- Paired axial CT (left) and PSMA PET (right), [18F]PSMA-1007 tracer
- acquired on Siemens Biograph mCT Flow 20
- PET matrix 200×200, 4.1 mm in-plane voxel size
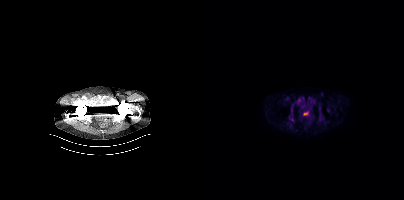
Findings: Coordinates are pixels of the whole 404×200 image, on the PET (right) panel. Small PSMA-avid focus (2 to 4 PET voxels across) near (center x, center y): (305, 113).